Technique: Left: CT. Right: PSMA PET, same axial level, 18F tracer. acquired on Siemens Biograph mCT Flow 20. slice position z = -1450 mm. PET matrix 200×200, 4.1 mm in-plane voxel size.
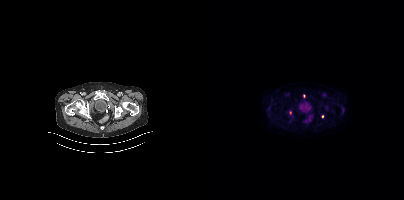
Findings: Coordinates are pixels of the whole 404×200 image, on the PET (right) panel. (showing 2 of 3 foci) Small PSMA-avid foci (2 to 4 PET voxels across) near (center x, center y): (290, 112) / (322, 116).